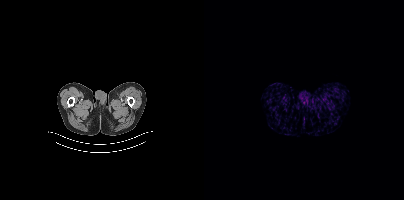
modality: PSMA PET/CT | tracer: 68Ga-PSMA | view: axial
No tumor lesions annotated on this slice.